Two-panel axial: CT | PSMA PET, 18F tracer. Acquired on GE Discovery 690. PET matrix 256×256, 2.7 mm in-plane voxel size.
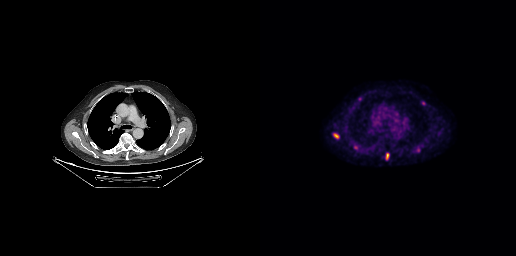
Coordinates are pixels of the whole 516×256 image, on the PET (right) panel. PSMA-avid tumor lesion bounding boxes:
| # | x0 | y0 | x1 | y1 |
|---|---|---|---|---|
| 1 | 333 | 133 | 339 | 138 |
| 2 | 386 | 153 | 389 | 159 |
| 3 | 353 | 144 | 357 | 149 |
| 4 | 421 | 101 | 425 | 105 |
Small PSMA-avid focus (2 to 4 PET voxels across) near (center x, center y): (359, 98).